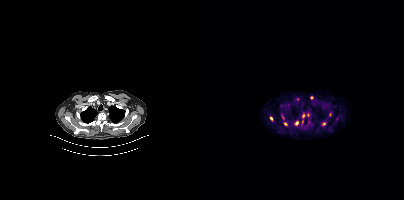
Coordinates are pixels of the whole 404×200 image, on the PET (right) panel. (showing 8 of 10 foci) PSMA-avid tumor lesion bounding box (x0, y0)-(x1, y1): (295, 121)-(298, 125). Small PSMA-avid foci (2 to 4 PET voxels across) near (center x, center y): (303, 115) / (271, 118) / (285, 124) / (324, 123) / (311, 97) / (302, 121) / (307, 114).